Technique: Left: CT. Right: PSMA PET, same axial level, 18F-PSMA tracer. slice position z = -1294 mm.
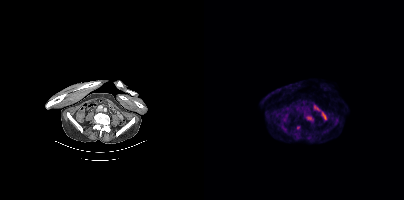
Findings: Coordinates are pixels of the whole 404×200 image, on the PET (right) panel. (showing 2 of 3 foci) PSMA-avid tumor lesion bounding box (x0, y0)-(x1, y1): (306, 116)-(312, 120). Small PSMA-avid focus (2 to 4 PET voxels across) near (center x, center y): (284, 129).